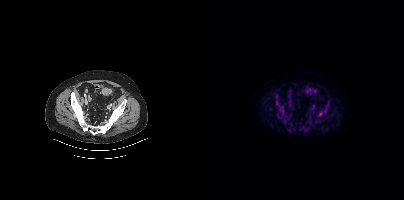
Coordinates are pixels of the whole 404×200 image, on the PET (right) panel. Small PSMA-avid focus (2 to 4 PET voxels across) near (center x, center y): (320, 114).